Paired axial CT (left) and PSMA PET (right), 18F tracer. PET matrix 256×256, 2.7 mm in-plane voxel size. Any black rectangle here is a de-identification mask.
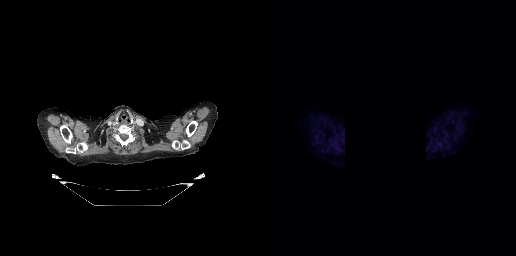
No tumor lesions annotated on this slice.